Left: CT. Right: PSMA PET, same axial level, 18F-PSMA tracer. Acquired on Siemens Biograph mCT Flow 20. Slice position z = -1554 mm. PET matrix 200×200, 4.1 mm in-plane voxel size.
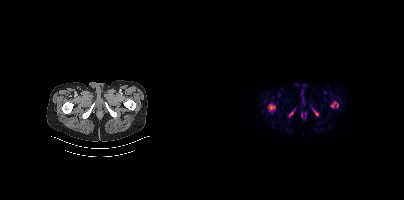
Coordinates are pixels of the whole 404×200 image, on the PET (right) panel. PSMA-avid tumor lesion bounding boxes:
| # | x0 | y0 | x1 | y1 |
|---|---|---|---|---|
| 1 | 268 | 104 | 275 | 111 |
| 2 | 289 | 108 | 295 | 117 |
| 3 | 331 | 102 | 335 | 107 |
| 4 | 314 | 111 | 318 | 115 |
| 5 | 337 | 103 | 338 | 107 |